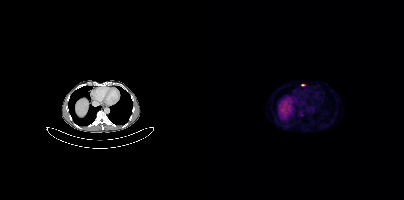
modality: PSMA PET/CT | tracer: 68Ga | view: axial
Coordinates are pixels of the whole 404×200 image, on the PET (right) panel. Small PSMA-avid foci (2 to 4 PET voxels across) near (center x, center y): (301, 114), (302, 84).